Paired axial CT (left) and PSMA PET (right), 18F tracer. Slice 75 of 381. PET matrix 200×200, 4.1 mm in-plane voxel size.
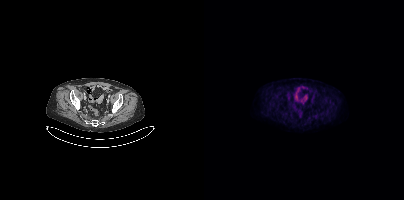
No PSMA-avid tumor lesions on this slice.